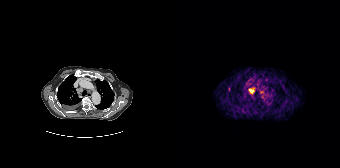
modality: PSMA PET/CT | tracer: 68Ga-PSMA | view: axial | PET matrix: 168×168
Coordinates are pixels of the whole 340×168 image, on the PET (right) panel. PSMA-avid tumor lesion bounding box (x0,y0,x1,y1): [248,87,254,93]. Small PSMA-avid focus (2 to 4 PET voxels across) near (center x, center y): (228, 89).